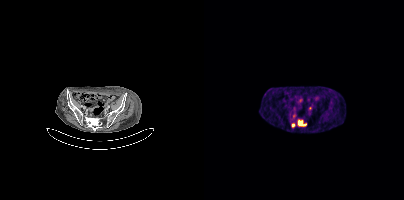
Technique: Left: CT. Right: PSMA PET, same axial level, [68Ga]Ga-PSMA-11 tracer. PET matrix 200×200, 4.1 mm in-plane voxel size.
Findings: Coordinates are pixels of the whole 404×200 image, on the PET (right) panel. PSMA-avid tumor lesion bounding box (x1, y1, x2, y2): x1=299 y1=121 x2=306 y2=126. Small PSMA-avid foci (2 to 4 PET voxels across) near (center x, center y): (310, 108) | (293, 125) | (293, 116).